modality: PSMA PET/CT | tracer: [18F]PSMA-1007 | view: axial
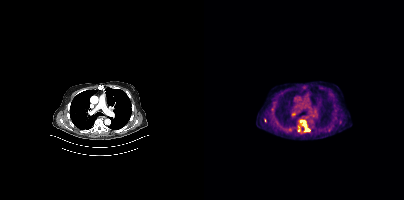
Coordinates are pixels of the whole 404×200 image, on the PET (right) panel. PSMA-avid tumor lesion bounding boxes (x0,y0,x1,y1): [304,122,309,130], [297,128,301,132]. Small PSMA-avid focus (2 to 4 PET voxels across) near (center x, center y): (265, 120).